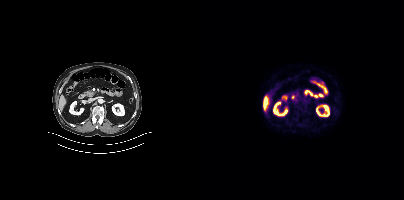
Negative for PSMA-avid disease on this slice.